Left: CT. Right: PSMA PET, same axial level, [18F]PSMA-1007 tracer. Acquired on Siemens Biograph mCT Flow 20. Slice 352 of 466. PET matrix 200×200, 4.1 mm in-plane voxel size.
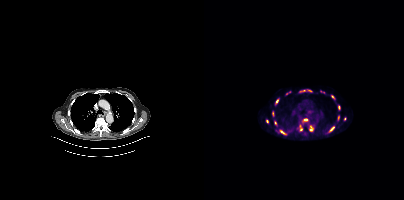
Coordinates are pixels of the whole 404×200 image, on the PET (right) panel. (showing 14 of 16 foci) PSMA-avid tumor lesion bounding boxes (x1, y1, x2, y2): x1=299 y1=89 x2=312 y2=92; x1=309 y1=125 x2=313 y2=131; x1=303 y1=118 x2=308 y2=121; x1=280 y1=130 x2=286 y2=134; x1=338 y1=105 x2=340 y2=110; x1=300 y1=125 x2=302 y2=130; x1=272 y1=111 x2=274 y2=116; x1=276 y1=99 x2=278 y2=103; x1=330 y1=127 x2=334 y2=130. Small PSMA-avid foci (2 to 4 PET voxels across) near (center x, center y): (267, 121); (332, 96); (275, 122); (289, 91); (344, 118).